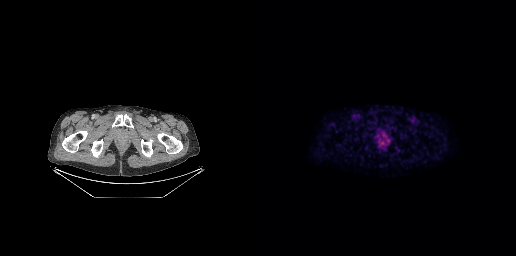
Two-panel axial: CT | PSMA PET, 18F-PSMA tracer. Slice 73 of 299. PET matrix 256×256, 2.7 mm in-plane voxel size. Coordinates are pixels of the whole 516×256 image, on the PET (right) panel. PSMA-avid tumor lesion bounding box (x0, y0)-(x1, y1): (377, 133)-(389, 145).